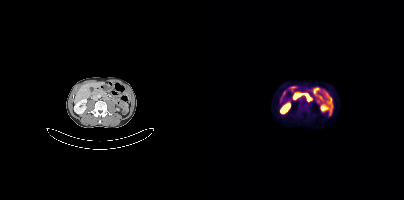
Technique: Left: CT. Right: PSMA PET, same axial level, 18F-PSMA tracer. PET matrix 200×200, 4.1 mm in-plane voxel size.
Findings: Coordinates are pixels of the whole 404×200 image, on the PET (right) panel. Small PSMA-avid focus (2 to 4 PET voxels across) near (center x, center y): (301, 107).